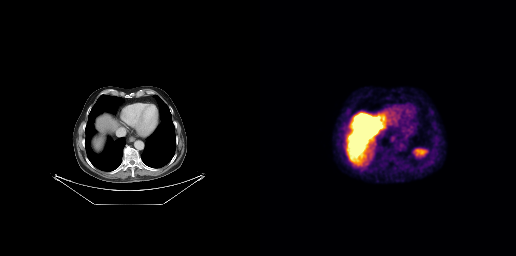
{"modality":"PSMA PET/CT","view":"axial","tracer":"18F-PSMA","image_size":[516,256],"boxes_on":"pet_panel","coord_format":"x0,y0,x1,y1","psma_avid_lesions":false}